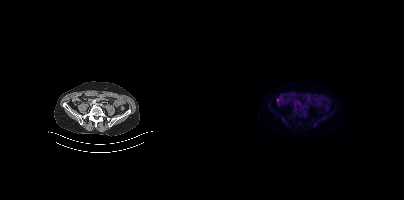
Negative for PSMA-avid disease on this slice.
modality: PSMA PET/CT | tracer: 18F-PSMA | view: axial | PET matrix: 200×200